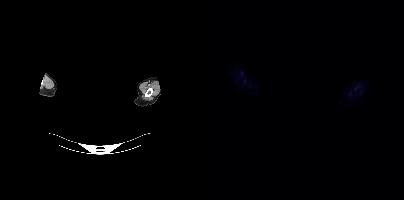
Any black rectangle over the head is a privacy mask, not anatomy. Paired axial CT (left) and PSMA PET (right), 18F tracer. Slice position z = -304 mm. No tumor lesions annotated on this slice.